modality: PSMA PET/CT | tracer: [68Ga]Ga-PSMA-11 | view: axial | PET matrix: 256×256
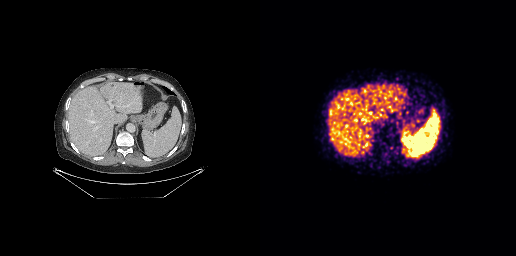
No tumor lesions annotated on this slice.